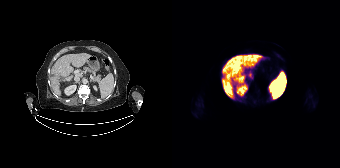
Two-panel axial: CT | PSMA PET, [18F]PSMA-1007 tracer. No tumor lesions annotated on this slice.